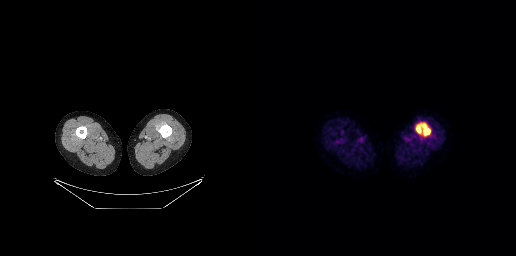
- Two-panel axial: CT | PSMA PET, 18F tracer
- slice 70 of 371
Findings: Coordinates are pixels of the whole 516×256 image, on the PET (right) panel. PSMA-avid tumor lesion bounding box (x1, y1, x2, y2): x1=416 y1=123 x2=430 y2=135.